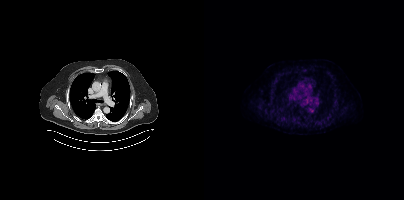
Findings: Coordinates are pixels of the whole 404×200 image, on the PET (right) panel. Small PSMA-avid focus (2 to 4 PET voxels across) near (center x, center y): (332, 111).
- Left: CT. Right: PSMA PET, same axial level, 18F-PSMA tracer
- slice 317 of 435
- PET matrix 200×200, 4.1 mm in-plane voxel size